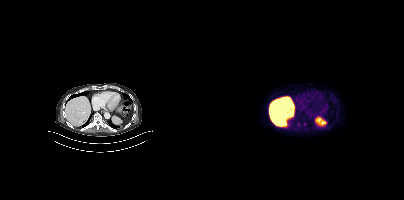
{"image_size":[404,200],"boxes_on":"pet_panel","coord_format":"x0,y0,x1,y1","lesion_bboxes":[],"small_foci_centers":[[324,126]],"modality":"PSMA PET/CT","view":"axial","tracer":"18F"}